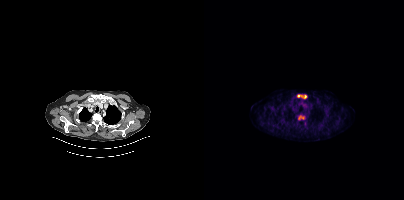
Coordinates are pixels of the whole 404×200 image, on the PET (right) panel. (showing 2 of 3 foci) PSMA-avid tumor lesion bounding boxes (x0, y0)-(x1, y1): (297, 94)-(306, 98) | (298, 115)-(305, 120).